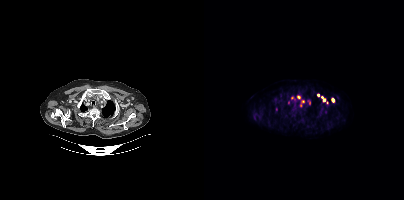
Coordinates are pixels of the whole 404×200 image, on the PET (right) panel. (showing 10 of 11 foci) PSMA-avid tumor lesion bounding boxes (x0, y0)-(x1, y1): (331, 98)-(334, 102) | (321, 96)-(325, 101). Small PSMA-avid foci (2 to 4 PET voxels across) near (center x, center y): (298, 96) | (318, 95) | (303, 101) | (288, 102) | (276, 109) | (291, 97) | (309, 102) | (300, 105).